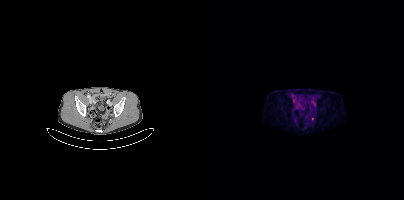
modality: PSMA PET/CT | tracer: [18F]PSMA-1007 | view: axial
Coordinates are pixels of the whole 404×200 image, on the PET (right) panel. Small PSMA-avid focus (2 to 4 PET voxels across) near (center x, center y): (295, 120).